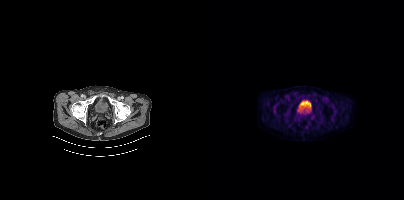
- Two-panel axial: CT | PSMA PET, [18F]PSMA-1007 tracer
- PET matrix 200×200, 4.1 mm in-plane voxel size
Findings: Negative for PSMA-avid disease on this slice.